- Two-panel axial: CT | PSMA PET, 18F tracer
- acquired on Siemens Biograph mCT Flow 20
- slice 29 of 421
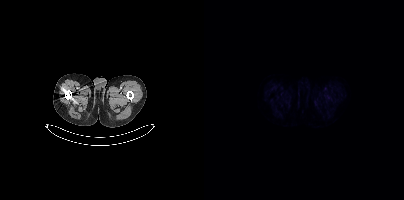
Findings: No tumor lesions annotated on this slice.